Left: CT. Right: PSMA PET, same axial level, 18F tracer. Slice 172 of 429. PET matrix 200×200, 4.1 mm in-plane voxel size.
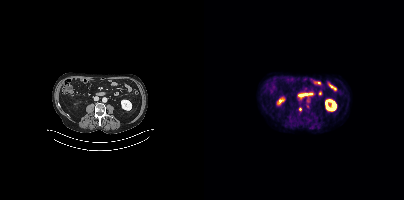
Coordinates are pixels of the whole 404×200 image, on the PET (right) panel. Small PSMA-avid focus (2 to 4 PET voxels across) near (center x, center y): (300, 109).